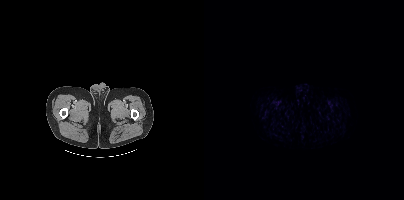
This slice has no annotated PSMA-avid lesion.